modality: PSMA PET/CT | tracer: 18F | view: axial | redaction: privacy mask over head
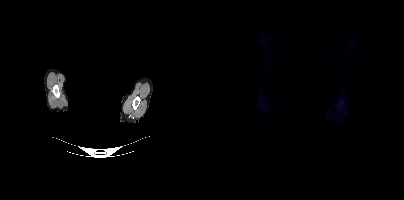
Negative for PSMA-avid disease on this slice.